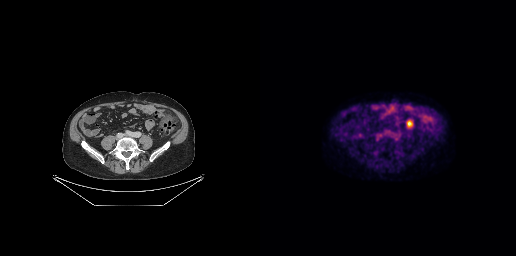
Left: CT. Right: PSMA PET, same axial level, [18F]PSMA-1007 tracer. Slice 98 of 263. Coordinates are pixels of the whole 516×256 image, on the PET (right) panel. Small PSMA-avid focus (2 to 4 PET voxels across) near (center x, center y): (396, 138).